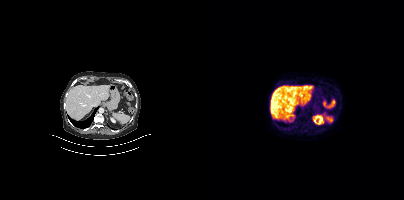
{"modality":"PSMA PET/CT","view":"axial","tracer":"18F","image_size":[404,200],"boxes_on":"pet_panel","coord_format":"x0,y0,x1,y1","psma_avid_lesions":false}